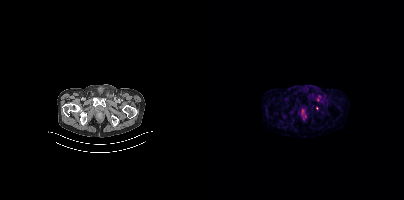
Only PSMA-avid lesion pieces thinner than 2 PET voxels on this slice (not listed).
modality: PSMA PET/CT | tracer: 68Ga | view: axial